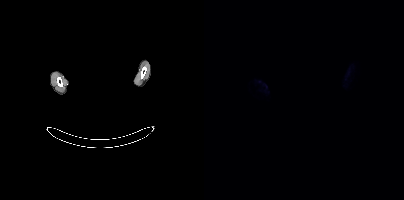
- Left: CT. Right: PSMA PET, same axial level, [18F]PSMA-1007 tracer
- slice 337 of 354
- face de-identified by blanking a block of the head
Findings: Negative for PSMA-avid disease on this slice.